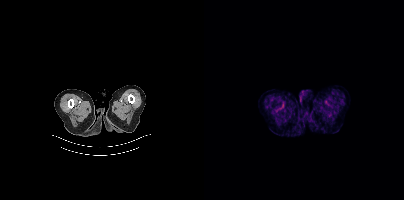
No PSMA-avid tumor lesions on this slice.